Paired axial CT (left) and PSMA PET (right), 18F tracer. Acquired on Siemens Biograph mCT Flow 20. Slice 94 of 413. PET matrix 200×200, 4.1 mm in-plane voxel size.
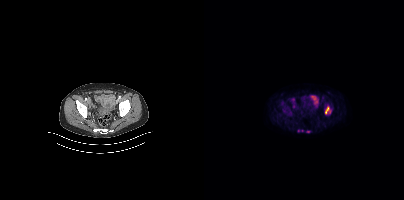
Coordinates are pixels of the whole 404×200 image, on the PET (right) panel. (showing 2 of 4 foci) PSMA-avid tumor lesion bounding box (x0, y0)-(x1, y1): (325, 106)-(330, 114). Small PSMA-avid focus (2 to 4 PET voxels across) near (center x, center y): (308, 131).